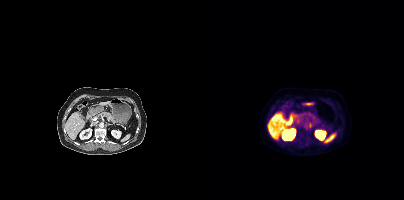
Left: CT. Right: PSMA PET, same axial level, [18F]PSMA-1007 tracer. Acquired on Siemens Biograph mCT Flow 20. Negative for PSMA-avid disease on this slice.